Technique: Two-panel axial: CT | PSMA PET, 18F tracer. slice 260 of 452.
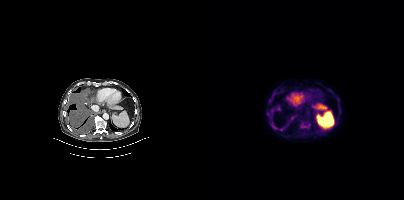
Findings: Coordinates are pixels of the whole 404×200 image, on the PET (right) panel. (showing 4 of 5 foci) PSMA-avid tumor lesion bounding box (x0,y0,x1,y1): [300,121,308,128]. Small PSMA-avid foci (2 to 4 PET voxels across) near (center x, center y): (267, 114) (269, 98) (275, 127).